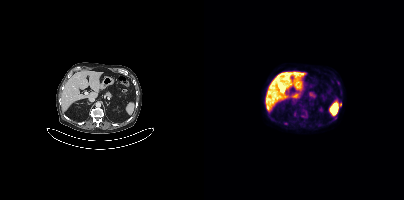
Coordinates are pixels of the whole 404×200 image, on the PET (right) panel. Small PSMA-avid focus (2 to 4 PET voxels across) near (center x, center y): (340, 104).